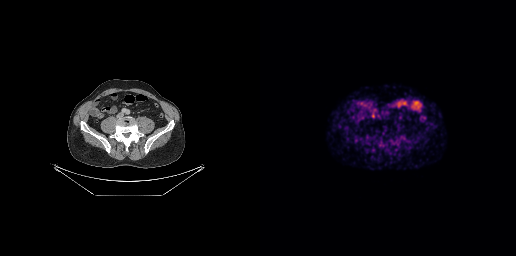
{"modality":"PSMA PET/CT","view":"axial","tracer":"[68Ga]Ga-PSMA-11","image_size":[516,256],"boxes_on":"pet_panel","coord_format":"x0,y0,x1,y1","psma_avid_lesions":false}